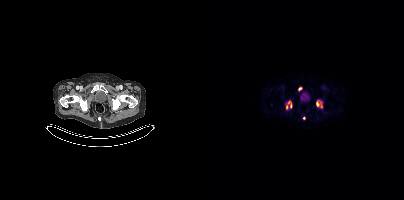
Coordinates are pixels of the whole 404×200 image, on the PET (right) panel. PSMA-avid tumor lesion bounding boxes (x0,y0,x1,y1): [316,100,322,107] [290,103,291,107]. Small PSMA-avid foci (2 to 4 PET voxels across) near (center x, center y): (299, 88) (286, 107) (288, 102) (303, 117).